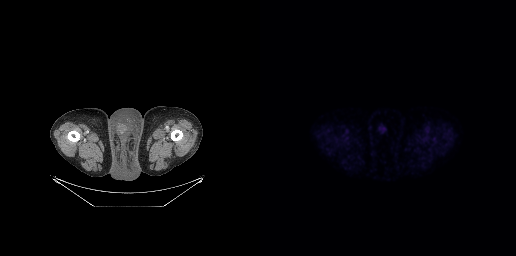
modality: PSMA PET/CT | tracer: 18F | view: axial
Negative for PSMA-avid disease on this slice.